Technique: Paired axial CT (left) and PSMA PET (right), 18F-PSMA tracer. PET matrix 200×200, 4.1 mm in-plane voxel size.
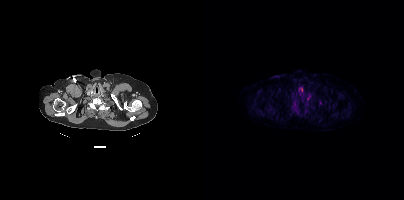
Findings: Coordinates are pixels of the whole 404×200 image, on the PET (right) panel. Small PSMA-avid foci (2 to 4 PET voxels across) near (center x, center y): (295, 104) (321, 119).